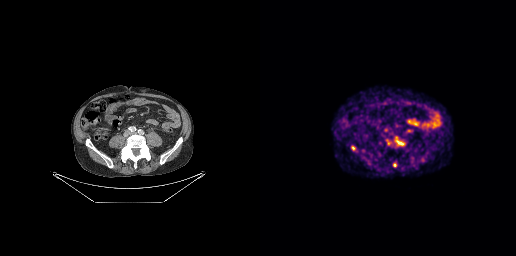
Paired axial CT (left) and PSMA PET (right), 68Ga tracer. Slice 93 of 263.
Coordinates are pixels of the whole 516×256 image, on the PET (right) panel. PSMA-avid tumor lesion bounding boxes:
| # | x0 | y0 | x1 | y1 |
|---|---|---|---|---|
| 1 | 351 | 145 | 355 | 150 |
| 2 | 393 | 163 | 396 | 167 |
| 3 | 398 | 142 | 402 | 144 |
Small PSMA-avid foci (2 to 4 PET voxels across) near (center x, center y): (392, 145); (386, 129).